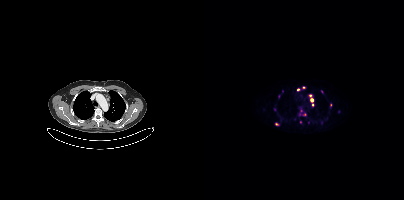
Two-panel axial: CT | PSMA PET, 68Ga-PSMA tracer. PET matrix 200×200, 4.1 mm in-plane voxel size. Coordinates are pixels of the whole 404×200 image, on the PET (right) panel. (showing 11 of 15 foci) PSMA-avid tumor lesion bounding box (x0,y0,x1,y1): [310,98,313,102]. Small PSMA-avid foci (2 to 4 PET voxels across) near (center x, center y): (301, 114), (303, 87), (298, 89), (282, 91), (330, 105), (277, 124), (321, 91), (310, 95), (312, 104), (274, 109).